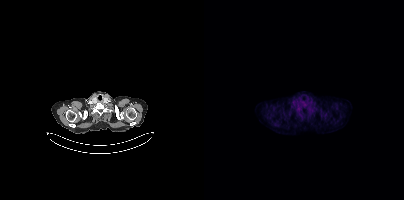
No PSMA-avid tumor lesions on this slice.